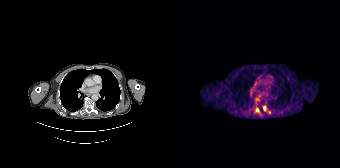
{"modality":"PSMA PET/CT","view":"axial","tracer":"68Ga-PSMA","image_size":[340,168],"boxes_on":"pet_panel","coord_format":"x0,y0,x1,y1","partial":true,"lesion_bboxes":[],"small_foci_centers":[[264,108],[257,110]]}